- Left: CT. Right: PSMA PET, same axial level, 68Ga-PSMA tracer
- PET matrix 200×200, 4.1 mm in-plane voxel size
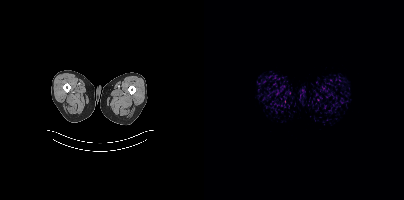
Findings: No PSMA-avid tumor lesions on this slice.